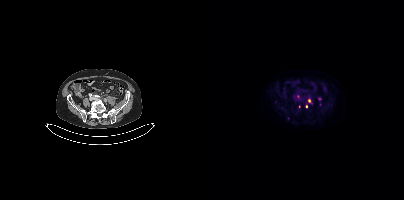
Two-panel axial: CT | PSMA PET, [18F]PSMA-1007 tracer. PET matrix 200×200, 4.1 mm in-plane voxel size. No PSMA-avid tumor lesions on this slice.